Left: CT. Right: PSMA PET, same axial level, [68Ga]Ga-PSMA-11 tracer. Slice 289 of 409.
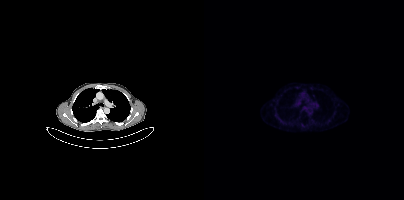
Negative for PSMA-avid disease on this slice.